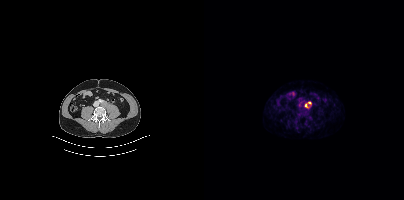
Coordinates are pixels of the whole 404×200 image, on the PET (right) panel. PSMA-avid tumor lesion bounding box (x0, y0)-(x1, y1): (305, 102)-(311, 108).